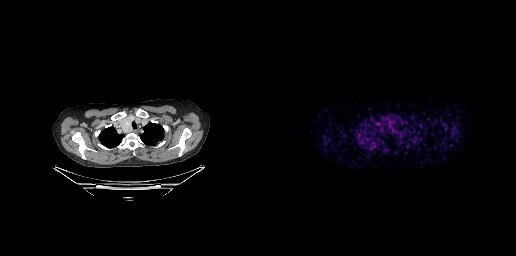
{"modality":"PSMA PET/CT","view":"axial","tracer":"[68Ga]Ga-PSMA-11","image_size":[516,256],"boxes_on":"pet_panel","coord_format":"x0,y0,x1,y1","partial":true,"lesion_bboxes":[]}